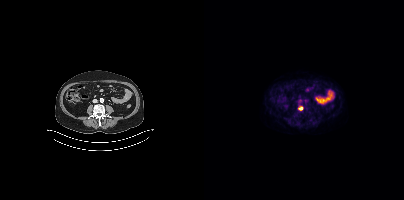
Coordinates are pixels of the whole 404×200 image, on the PET (right) panel. PSMA-avid tumor lesion bounding box (x0, y0)-(x1, y1): (298, 106)-(302, 110).